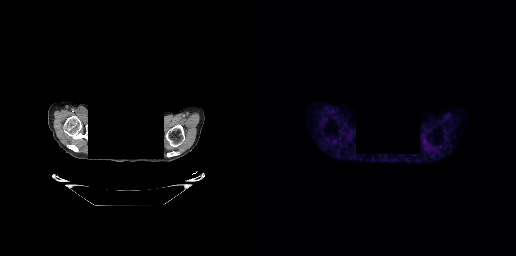
{"modality":"PSMA PET/CT","view":"axial","tracer":"18F-PSMA","image_size":[516,256],"boxes_on":"pet_panel","coord_format":"x0,y0,x1,y1","psma_avid_lesions":false,"redaction":"facial region redacted"}